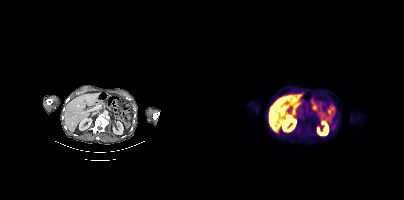
Negative for PSMA-avid disease on this slice.